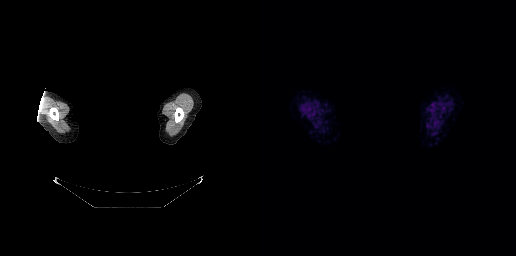
No PSMA-avid tumor lesions on this slice. The head region is masked for de-identification. Two-panel axial: CT | PSMA PET, 18F-PSMA tracer. PET matrix 256×256, 2.7 mm in-plane voxel size.